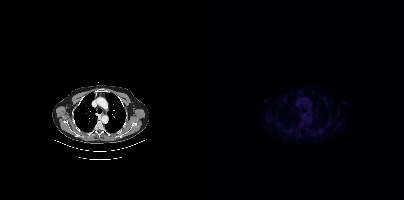
{"modality":"PSMA PET/CT","view":"axial","tracer":"18F-PSMA","image_size":[404,200],"boxes_on":"pet_panel","coord_format":"x0,y0,x1,y1","psma_avid_lesions":false}